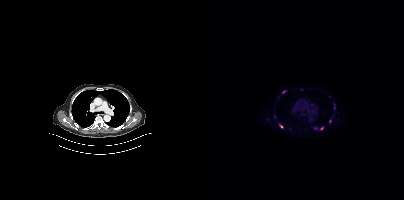
Findings: Coordinates are pixels of the whole 404×200 image, on the PET (right) panel. (showing 2 of 5 foci) Small PSMA-avid foci (2 to 4 PET voxels across) near (center x, center y): (280, 125); (321, 128).
- Left: CT. Right: PSMA PET, same axial level, 18F tracer
- acquired on Siemens Biograph mCT Flow 20
- PET matrix 200×200, 4.1 mm in-plane voxel size